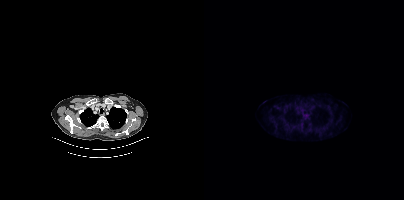
Left: CT. Right: PSMA PET, same axial level, [18F]PSMA-1007 tracer. Acquired on Siemens Biograph mCT Flow 20. Slice position z = -996 mm. PET matrix 200×200, 4.1 mm in-plane voxel size. Negative for PSMA-avid disease on this slice.